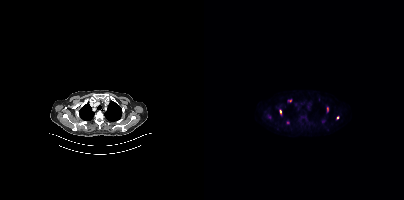
{"modality":"PSMA PET/CT","view":"axial","tracer":"18F-PSMA","image_size":[404,200],"boxes_on":"pet_panel","coord_format":"x0,y0,x1,y1","lesion_bboxes":[],"small_foci_centers":[[288,122],[289,100],[327,108],[280,111],[337,117]]}